Left: CT. Right: PSMA PET, same axial level, 68Ga-PSMA tracer. Acquired on Siemens Biograph mCT Flow 20.
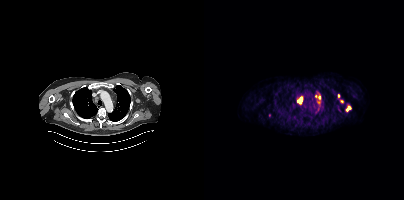
Coordinates are pixels of the whole 404×200 image, on the PET (right) panel. PSMA-avid tumor lesion bounding boxes (partial; 2 more foci not listed):
| # | x0 | y0 | x1 | y1 |
|---|---|---|---|---|
| 1 | 298 | 97 | 302 | 103 |
| 2 | 346 | 106 | 350 | 110 |
Small PSMA-avid foci (2 to 4 PET voxels across) near (center x, center y): (338, 95); (319, 97); (269, 115); (318, 101).